Paired axial CT (left) and PSMA PET (right), 18F tracer.
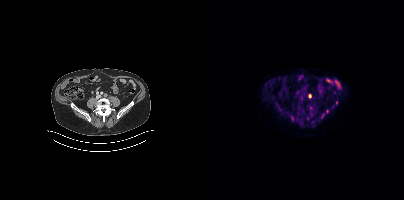
Coordinates are pixels of the whole 404×200 image, on the PET (right) panel. PSMA-avid tumor lesion bounding boxes (x1, y1, x2, y2): x1=290 y1=115 x2=293 y2=119; x1=321 y1=113 x2=324 y2=117. Small PSMA-avid foci (2 to 4 PET voxels across) near (center x, center y): (310, 95); (336, 102); (327, 111).